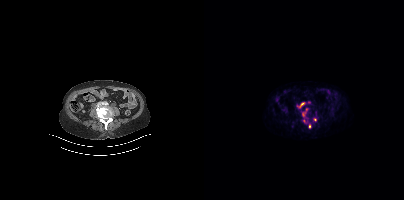
{"modality":"PSMA PET/CT","view":"axial","tracer":"[68Ga]Ga-PSMA-11","image_size":[404,200],"boxes_on":"pet_panel","coord_format":"x0,y0,x1,y1","partial":true,"lesion_bboxes":[[297,105,301,108],[309,124,311,128],[303,112,306,116]],"small_foci_centers":[[315,119],[304,121],[309,121]]}